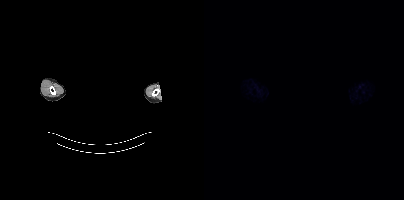
No tumor lesions annotated on this slice.
A rectangular block over the head has been blanked out for de-identification.